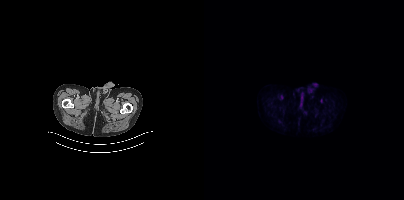
This slice has no annotated PSMA-avid lesion. Left: CT. Right: PSMA PET, same axial level, 18F-PSMA tracer. Acquired on Siemens Biograph mCT Flow 20. Slice position z = -1033 mm. PET matrix 200×200, 4.1 mm in-plane voxel size.